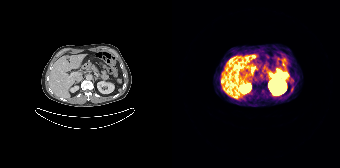
Negative for PSMA-avid disease on this slice. Two-panel axial: CT | PSMA PET, [68Ga]Ga-PSMA-11 tracer.